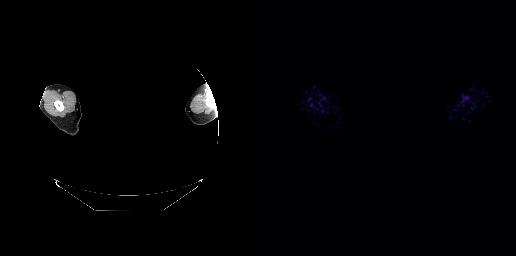
Negative for PSMA-avid disease on this slice.
de-identification: head region blanked (face removed) | modality: PSMA PET/CT | tracer: [18F]PSMA-1007 | view: axial | PET matrix: 256×256